- Two-panel axial: CT | PSMA PET, 18F tracer
- acquired on Siemens Biograph mCT Flow 20
- PET matrix 200×200, 4.1 mm in-plane voxel size
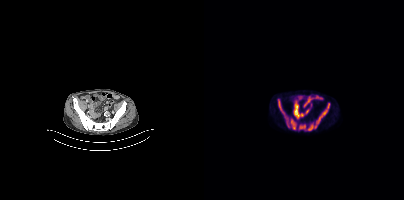
Findings: Coordinates are pixels of the whole 404×200 image, on the PET (right) panel. PSMA-avid tumor lesion bounding boxes (x0, y0)-(x1, y1): (278, 99)-(296, 129) / (311, 103)-(329, 128) / (299, 124)-(305, 129). Small PSMA-avid focus (2 to 4 PET voxels across) near (center x, center y): (308, 128).